modality: PSMA PET/CT | tracer: [18F]PSMA-1007 | view: axial | PET matrix: 200×200
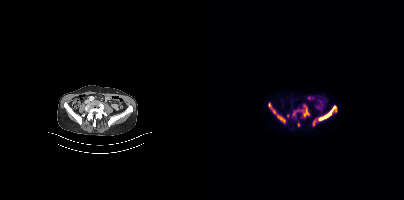
Coordinates are pixels of the whole 404×200 image, on the PET (right) panel. PSMA-avid tumor lesion bounding boxes (x1, y1, x2, y2): x1=318 y1=105 x2=337 y2=120; x1=293 y1=104 x2=309 y2=117; x1=277 y1=115 x2=285 y2=123; x1=268 y1=103 x2=275 y2=113; x1=313 y1=119 x2=315 y2=125. Small PSMA-avid foci (2 to 4 PET voxels across) near (center x, center y): (298, 124); (287, 115).